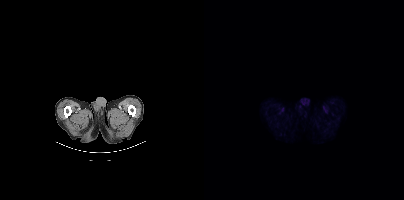
{"modality":"PSMA PET/CT","view":"axial","tracer":"18F-PSMA","image_size":[404,200],"boxes_on":"pet_panel","coord_format":"x0,y0,x1,y1","psma_avid_lesions":false}